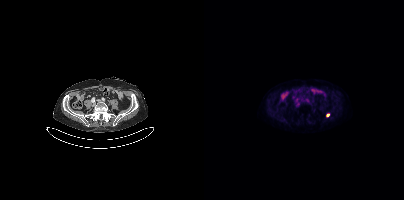
modality: PSMA PET/CT | tracer: 18F-PSMA | view: axial
Coordinates are pixels of the whole 404×200 image, on the PET (right) panel. Small PSMA-avid focus (2 to 4 PET voxels across) near (center x, center y): (328, 115).